Technique: Paired axial CT (left) and PSMA PET (right), 68Ga tracer. slice 123 of 195.
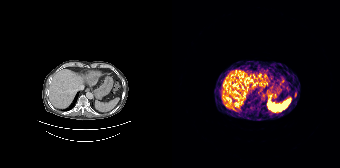
Findings: Coordinates are pixels of the whole 340×168 image, on the PET (right) panel. Small PSMA-avid focus (2 to 4 PET voxels across) near (center x, center y): (295, 92).